- Left: CT. Right: PSMA PET, same axial level, [18F]PSMA-1007 tracer
- acquired on Siemens Biograph mCT Flow 20
- PET matrix 200×200, 4.1 mm in-plane voxel size
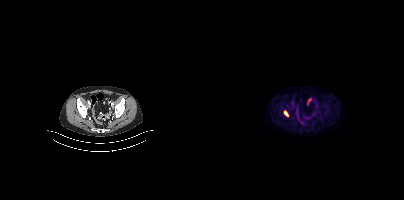
Findings: Coordinates are pixels of the whole 404×200 image, on the PET (right) panel. PSMA-avid tumor lesion bounding box (x0, y0)-(x1, y1): (284, 111)-(288, 116).